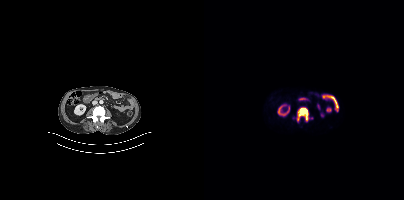
Coordinates are pixels of the whole 404×200 image, on the PET (right) panel. (showing 1 of 2 foci) PSMA-avid tumor lesion bounding box (x1, y1, x2, y2): x1=297 y1=107 x2=309 y2=121. Left: CT. Right: PSMA PET, same axial level, [18F]PSMA-1007 tracer. PET matrix 200×200, 4.1 mm in-plane voxel size.